modality: PSMA PET/CT | tracer: 18F-PSMA | view: axial | PET matrix: 200×200
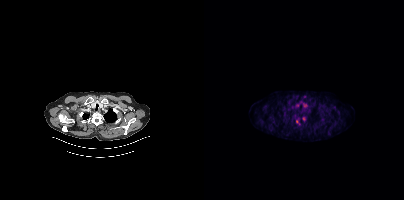
Coordinates are pixels of the whole 404×200 image, on the PET (right) panel. PSMA-avid tumor lesion bounding box (x0, y0)-(x1, y1): (296, 120)-(299, 124). Small PSMA-avid focus (2 to 4 PET voxels across) near (center x, center y): (303, 118).